Paired axial CT (left) and PSMA PET (right), [18F]PSMA-1007 tracer. Slice 376 of 435. Facial anatomy redacted by setting a rectangular region of the head to black.
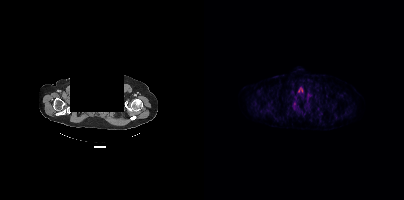
Coordinates are pixels of the whole 404×200 image, on the PET (right) panel. Small PSMA-avid focus (2 to 4 PET voxels across) near (center x, center y): (294, 104).